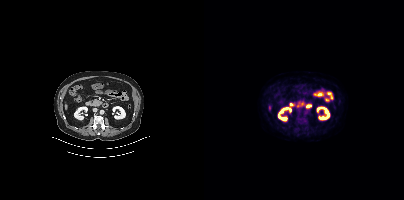
Two-panel axial: CT | PSMA PET, [18F]PSMA-1007 tracer. Acquired on Siemens Biograph mCT Flow 20. Slice 164 of 381. PET matrix 200×200, 4.1 mm in-plane voxel size. No tumor lesions annotated on this slice.